Two-panel axial: CT | PSMA PET, 18F tracer. Acquired on Siemens Biograph 64-4R TruePoint. PET matrix 168×168, 4.1 mm in-plane voxel size.
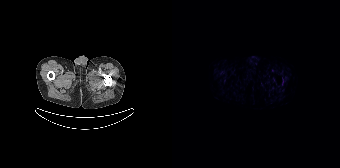
Negative for PSMA-avid disease on this slice.